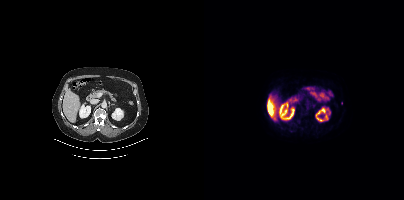
Coordinates are pixels of the whole 404×200 image, on the PET (right) panel. Small PSMA-avid focus (2 to 4 PET voxels across) near (center x, center y): (341, 103).